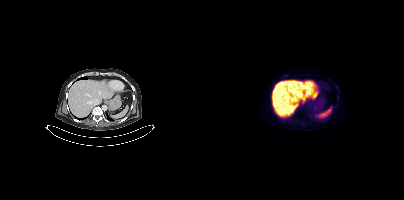
Technique: Left: CT. Right: PSMA PET, same axial level, 18F tracer. slice 258 of 421.
Findings: No PSMA-avid tumor lesions on this slice.